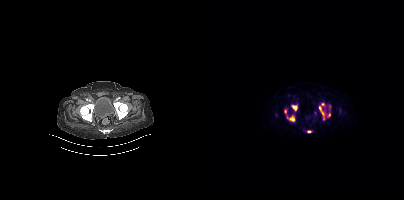
No PSMA-avid tumor lesions on this slice.